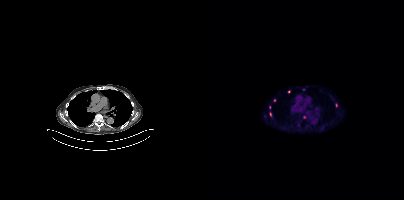
Coordinates are pixels of the whole 404×200 image, on the PET (right) panel. (showing 5 of 9 foci) Small PSMA-avid foci (2 to 4 PET voxels across) near (center x, center y): (289, 91), (336, 104), (270, 114), (304, 117), (303, 89).